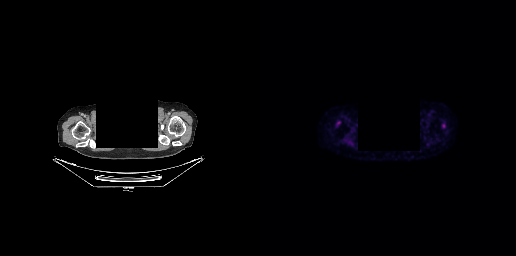
{"modality":"PSMA PET/CT","view":"axial","tracer":"[18F]PSMA-1007","image_size":[516,256],"boxes_on":"pet_panel","coord_format":"x0,y0,x1,y1","lesion_bboxes":[],"small_foci_centers":[[338,123]],"redaction":"facial region redacted"}